Technique: Left: CT. Right: PSMA PET, same axial level, 18F-PSMA tracer. acquired on Siemens Biograph mCT Flow 20.
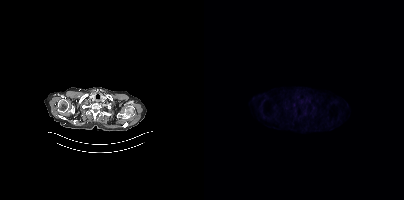
Findings: Negative for PSMA-avid disease on this slice.